Two-panel axial: CT | PSMA PET, 18F tracer. Acquired on Siemens Biograph mCT Flow 20. PET matrix 200×200, 4.1 mm in-plane voxel size.
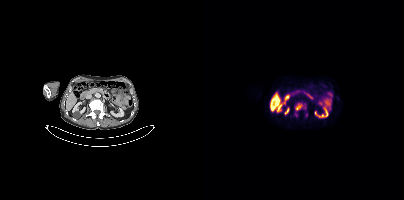
Coordinates are pixels of the whole 404×200 image, on the PET (right) panel. PSMA-avid tumor lesion bounding box (x0,y0,x1,y1): [296,104,302,110].